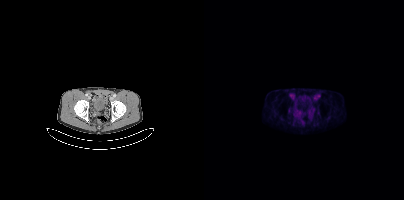
Paired axial CT (left) and PSMA PET (right), 18F tracer. PET matrix 200×200, 4.1 mm in-plane voxel size. Negative for PSMA-avid disease on this slice.